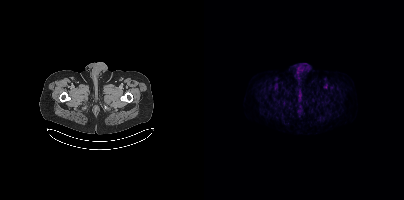
Left: CT. Right: PSMA PET, same axial level, 18F-PSMA tracer. Acquired on Siemens Biograph mCT Flow 20. Slice 53 of 435. Negative for PSMA-avid disease on this slice.